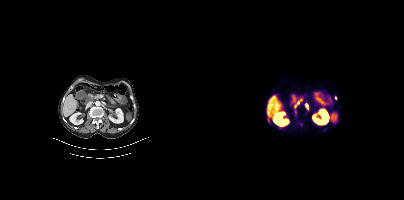
Two-panel axial: CT | PSMA PET, 68Ga-PSMA tracer. Acquired on Siemens Biograph mCT Flow 20.
Coordinates are pixels of the whole 404×200 image, on the PET (right) panel. PSMA-avid tumor lesion bounding boxes (partial; 1 more focus not listed):
| # | x0 | y0 | x1 | y1 |
|---|---|---|---|---|
| 1 | 295 | 99 | 302 | 107 |
| 2 | 267 | 118 | 269 | 122 |
Small PSMA-avid foci (2 to 4 PET voxels across) near (center x, center y): (306, 105); (301, 124); (324, 129); (335, 98).